- Two-panel axial: CT | PSMA PET, 18F tracer
- PET matrix 200×200, 4.1 mm in-plane voxel size
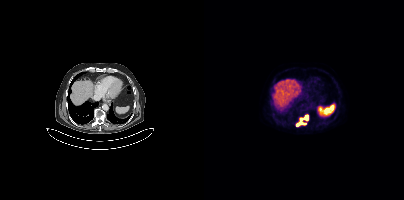
Findings: Coordinates are pixels of the whole 404×200 image, on the PET (right) panel. PSMA-avid tumor lesion bounding boxes (x0, y0)-(x1, y1): (296, 122)-(305, 125) | (304, 115)-(308, 120). Small PSMA-avid focus (2 to 4 PET voxels across) near (center x, center y): (301, 119).